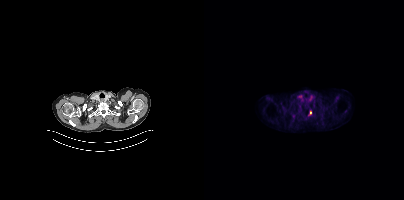
Technique: Left: CT. Right: PSMA PET, same axial level, 18F-PSMA tracer. slice 355 of 423.
Findings: Coordinates are pixels of the whole 404×200 image, on the PET (right) panel. PSMA-avid tumor lesion bounding box (x0, y0)-(x1, y1): (308, 110)-(311, 115).